Paired axial CT (left) and PSMA PET (right), 18F tracer. Acquired on Siemens Biograph mCT Flow 20. PET matrix 200×200, 4.1 mm in-plane voxel size.
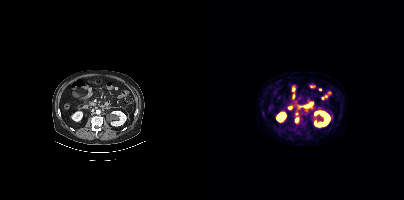
Coordinates are pixels of the whole 404×200 image, on the PET (right) panel. PSMA-avid tumor lesion bounding box (x1, y1, x2, y2): x1=295 y1=118 x2=298 y2=122. Small PSMA-avid focus (2 to 4 PET voxels across) near (center x, center y): (296, 114).